Two-panel axial: CT | PSMA PET, 18F-PSMA tracer. Slice 168 of 263. PET matrix 256×256, 2.7 mm in-plane voxel size.
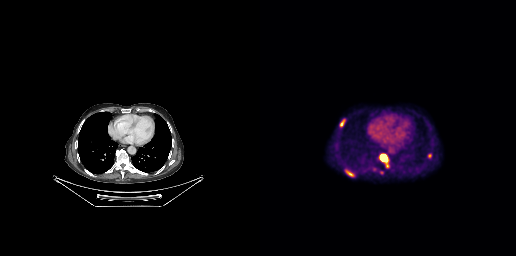
Coordinates are pixels of the whole 516×256 image, on the PET (right) panel. PSMA-avid tumor lesion bounding boxes (partial; 1 more focus not listed):
| # | x0 | y0 | x1 | y1 |
|---|---|---|---|---|
| 1 | 380 | 154 | 387 | 161 |
| 2 | 345 | 169 | 354 | 176 |
| 3 | 339 | 119 | 345 | 127 |
| 4 | 427 | 153 | 432 | 158 |
Small PSMA-avid focus (2 to 4 PET voxels across) near (center x, center y): (381, 172).